Two-panel axial: CT | PSMA PET, 18F tracer.
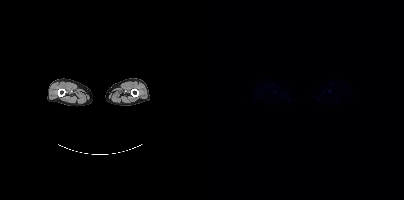
No tumor lesions annotated on this slice.